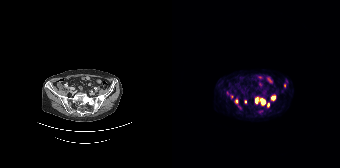
modality: PSMA PET/CT | tracer: [68Ga]Ga-PSMA-11 | view: axial
Coordinates are pixels of the whole 340×168 image, on the PET (right) panel. (showing 7 of 8 foci) PSMA-avid tumor lesion bounding boxes (x1, y1, x2, y2): x1=261 y1=99 x2=265 y2=104 | x1=271 y1=96 x2=275 y2=99 | x1=255 y1=98 x2=257 y2=103. Small PSMA-avid foci (2 to 4 PET voxels across) near (center x, center y): (236, 101) | (268, 104) | (245, 101) | (284, 85).